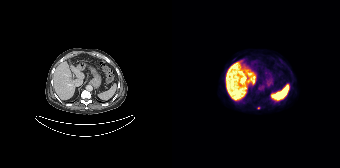
Only PSMA-avid lesion pieces thinner than 2 PET voxels on this slice (not listed).